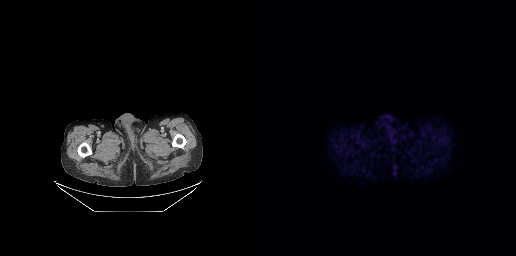
Negative for PSMA-avid disease on this slice.
modality: PSMA PET/CT | tracer: 18F-PSMA | view: axial | PET matrix: 256×256